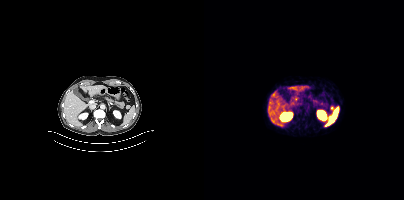
{"modality":"PSMA PET/CT","view":"axial","tracer":"68Ga-PSMA","image_size":[404,200],"boxes_on":"pet_panel","coord_format":"x0,y0,x1,y1","lesion_bboxes":[],"small_foci_centers":[[331,107]]}